modality: PSMA PET/CT | tracer: 68Ga | view: axial
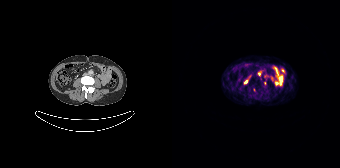
Coordinates are pixels of the whole 340×168 image, on the PET (right) panel. Small PSMA-avid foci (2 to 4 PET voxels across) near (center x, center y): (254, 89); (264, 83); (258, 74).